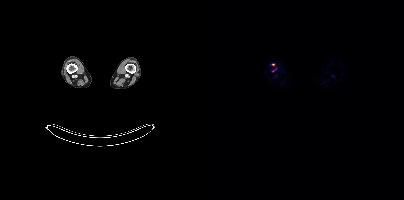
Coordinates are pixels of the whole 404×200 image, on the PET (right) panel. (showing 1 of 2 foci) Small PSMA-avid focus (2 to 4 PET voxels across) near (center x, center y): (273, 64).